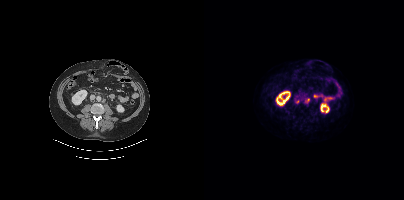
modality: PSMA PET/CT | tracer: 18F-PSMA | view: axial
Coordinates are pixels of the whole 404×200 image, on the PET (right) panel. PSMA-avid tumor lesion bounding box (x1, y1, x2, y2): x1=305 y1=99 x2=309 y2=103. Small PSMA-avid focus (2 to 4 PET voxels across) near (center x, center y): (297, 101).